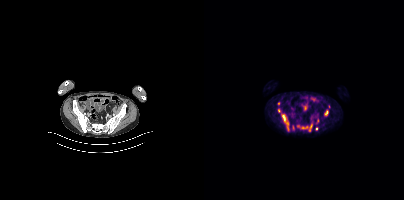
{"modality":"PSMA PET/CT","view":"axial","tracer":"[18F]PSMA-1007","image_size":[404,200],"boxes_on":"pet_panel","coord_format":"x0,y0,x1,y1","partial":true,"lesion_bboxes":[[297,124,312,131],[286,123,289,130],[324,110,328,115],[283,115,284,119]],"small_foci_centers":[[316,128],[278,103],[293,127]]}